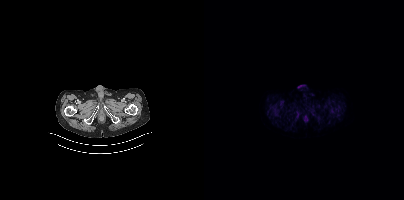
Findings: This slice has no annotated PSMA-avid lesion.
Technique: Two-panel axial: CT | PSMA PET, 18F-PSMA tracer. slice position z = -1605 mm.